Two-panel axial: CT | PSMA PET, 18F-PSMA tracer. Slice position z = -396 mm. PET matrix 200×200, 4.1 mm in-plane voxel size.
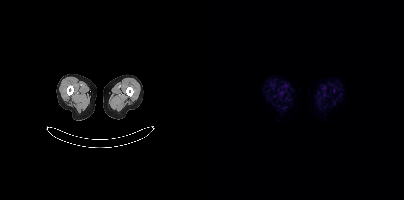
Negative for PSMA-avid disease on this slice.